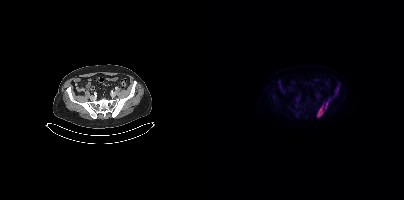
Coordinates are pixels of the whole 404×200 image, on the PET (right) panel. PSMA-avid tumor lesion bounding boxes (x0, y0)-(x1, y1): (317, 106)-(323, 117) | (325, 102)-(327, 108). Small PSMA-avid focus (2 to 4 PET voxels across) near (center x, center y): (337, 91).